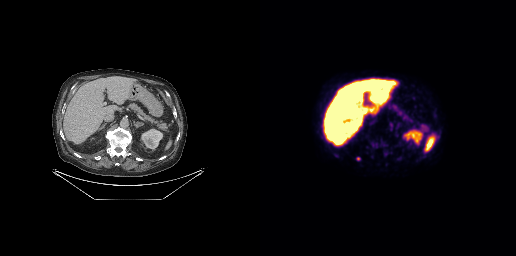
{"modality":"PSMA PET/CT","view":"axial","tracer":"[18F]PSMA-1007","image_size":[516,256],"boxes_on":"pet_panel","coord_format":"x0,y0,x1,y1","lesion_bboxes":[],"small_foci_centers":[[358,158]]}